Paired axial CT (left) and PSMA PET (right), 68Ga-PSMA tracer. PET matrix 200×200, 4.1 mm in-plane voxel size.
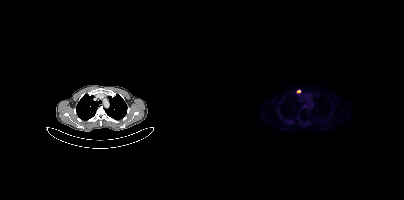
Coordinates are pixels of the whole 404×200 image, on the PET (right) panel. Small PSMA-avid focus (2 to 4 PET voxels across) near (center x, center y): (298, 91).